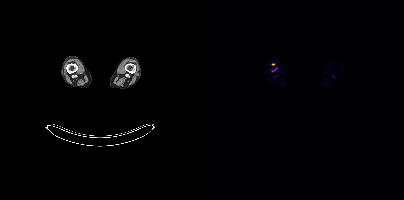
modality: PSMA PET/CT | tracer: 18F-PSMA | view: axial | PET matrix: 200×200
Coordinates are pixels of the whole 404×200 image, on the PET (right) panel. (showing 1 of 2 foci) Small PSMA-avid focus (2 to 4 PET voxels across) near (center x, center y): (273, 64).